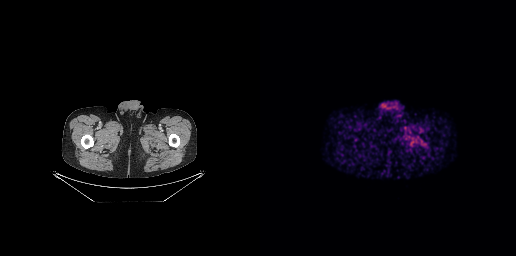
No PSMA-avid tumor lesions on this slice.
modality: PSMA PET/CT | tracer: 68Ga-PSMA | view: axial